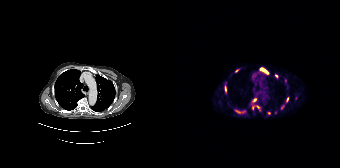
{"modality":"PSMA PET/CT","view":"axial","tracer":"68Ga","image_size":[340,168],"boxes_on":"pet_panel","coord_format":"x0,y0,x1,y1","partial":true,"lesion_bboxes":[[260,68,268,73],[252,98,256,102],[225,85,226,92],[286,97,288,101],[235,110,239,112]],"small_foci_centers":[[236,71],[268,113],[276,76],[258,107],[243,111],[252,107]]}